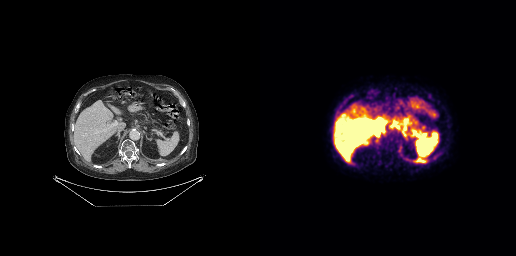
Technique: Two-panel axial: CT | PSMA PET, 18F-PSMA tracer. acquired on GE Discovery 690. slice 186 of 299.
Findings: This slice has no annotated PSMA-avid lesion.